Technique: Left: CT. Right: PSMA PET, same axial level, [18F]PSMA-1007 tracer. acquired on Siemens Biograph mCT Flow 20. PET matrix 200×200, 4.1 mm in-plane voxel size.
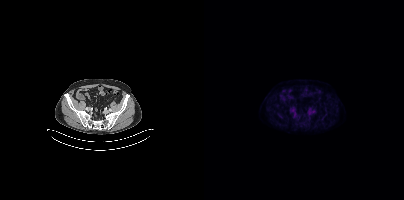
Findings: Negative for PSMA-avid disease on this slice.